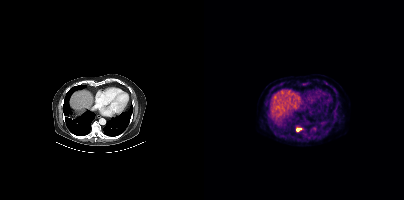
Findings: Coordinates are pixels of the whole 404×200 image, on the PET (right) panel. PSMA-avid tumor lesion bounding box (x0,y0,x1,y1): [296,128,301,131].
Technique: Two-panel axial: CT | PSMA PET, [18F]PSMA-1007 tracer. acquired on Siemens Biograph mCT Flow 20. PET matrix 200×200, 4.1 mm in-plane voxel size.